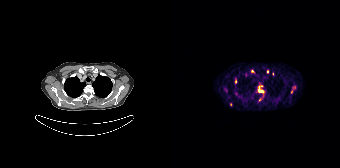
Left: CT. Right: PSMA PET, same axial level, [68Ga]Ga-PSMA-11 tracer. PET matrix 168×168, 4.1 mm in-plane voxel size.
Coordinates are pixels of the whole 340×168 image, on the PET (right) panel. PSMA-avid tumor lesion bounding boxes (partial; 2 more foci not listed):
| # | x0 | y0 | x1 | y1 |
|---|---|---|---|---|
| 1 | 258 | 85 | 264 | 93 |
| 2 | 291 | 82 | 295 | 93 |
| 3 | 235 | 79 | 236 | 83 |
Small PSMA-avid foci (2 to 4 PET voxels across) near (center x, center y): (252, 71); (230, 104); (267, 71); (259, 99).